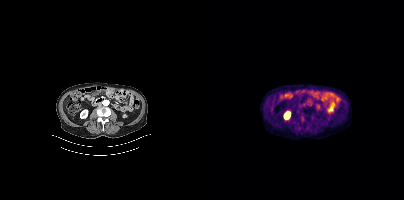
No PSMA-avid tumor lesions on this slice.
modality: PSMA PET/CT | tracer: 18F-PSMA | view: axial | PET matrix: 200×200